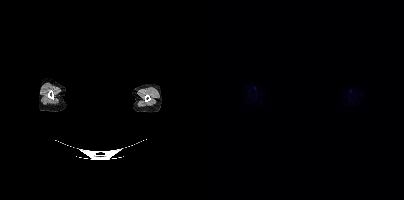
Left: CT. Right: PSMA PET, same axial level, 18F tracer. A rectangle over the head was blacked out to remove identifiable facial features. No PSMA-avid tumor lesions on this slice.